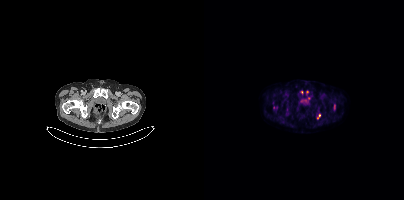
Findings: Coordinates are pixels of the whole 404×200 image, on the PET (right) panel. (showing 2 of 5 foci) PSMA-avid tumor lesion bounding box (x0,y0,x1,y1): [317,114,320,118]. Small PSMA-avid focus (2 to 4 PET voxels across) near (center x, center y): (307, 91).
- Paired axial CT (left) and PSMA PET (right), 18F tracer
- slice 65 of 415